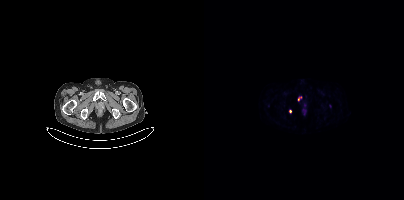
Coordinates are pixels of the whole 404×200 image, on the PET (right) panel. (showing 3 of 4 foci) Small PSMA-avid foci (2 to 4 PET voxels across) near (center x, center y): (330, 106); (290, 111); (298, 99). Two-panel axial: CT | PSMA PET, 68Ga-PSMA tracer. Slice position z = -1533 mm. PET matrix 200×200, 4.1 mm in-plane voxel size.